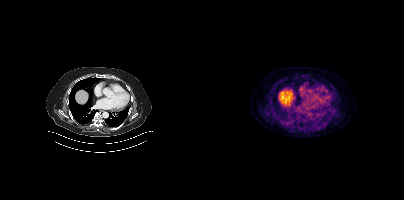
This slice has no annotated PSMA-avid lesion.